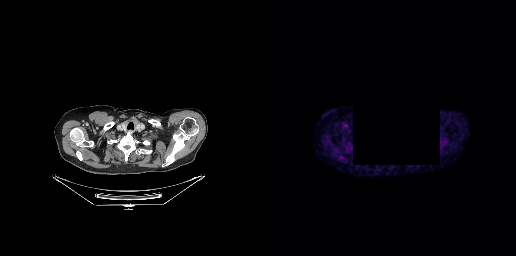
{"modality":"PSMA PET/CT","view":"axial","tracer":"[18F]PSMA-1007","image_size":[516,256],"boxes_on":"pet_panel","coord_format":"x0,y0,x1,y1","de-identification":"rectangular block set to black","psma_avid_lesions":false}